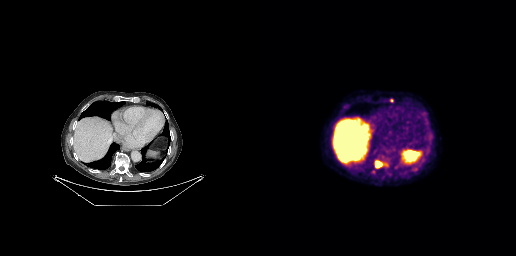
Coordinates are pixels of the whole 516×256 image, on the PET (right) panel. PSMA-avid tumor lesion bounding box (x0, y0)-(x1, y1): (375, 161)-(382, 167). Small PSMA-avid focus (2 to 4 PET voxels across) near (center x, center y): (391, 100).